Technique: Two-panel axial: CT | PSMA PET, 18F tracer. PET matrix 200×200, 4.1 mm in-plane voxel size.
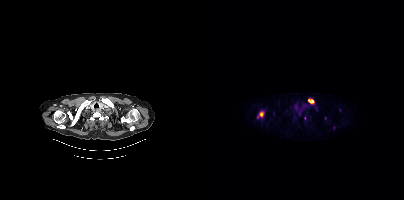
Findings: Coordinates are pixels of the whole 404×200 image, on the PET (right) panel. (showing 6 of 10 foci) PSMA-avid tumor lesion bounding boxes (x1, y1, x2, y2): x1=308 y1=98 x2=313 y2=103 | x1=259 y1=111 x2=263 y2=116 | x1=273 y1=111 x2=274 y2=116. Small PSMA-avid foci (2 to 4 PET voxels across) near (center x, center y): (316, 109) | (299, 113) | (333, 127).